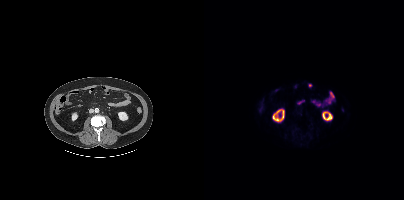
Negative for PSMA-avid disease on this slice. Two-panel axial: CT | PSMA PET, 18F-PSMA tracer. Slice position z = -1278 mm. PET matrix 200×200, 4.1 mm in-plane voxel size.